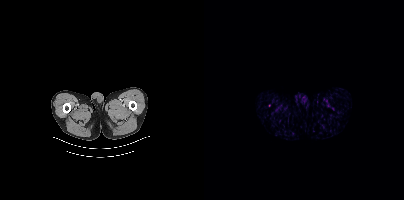
Only PSMA-avid lesion pieces thinner than 2 PET voxels on this slice (not listed). Paired axial CT (left) and PSMA PET (right), 68Ga-PSMA tracer. Acquired on Siemens Biograph mCT Flow 20. Slice position z = -1606 mm. PET matrix 200×200, 4.1 mm in-plane voxel size.